Technique: Paired axial CT (left) and PSMA PET (right), 18F tracer. slice 339 of 435.
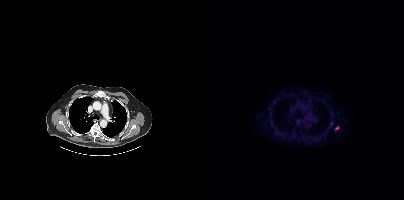
Findings: Coordinates are pixels of the whole 404×200 image, on the PET (right) panel. Small PSMA-avid focus (2 to 4 PET voxels across) near (center x, center y): (337, 128).